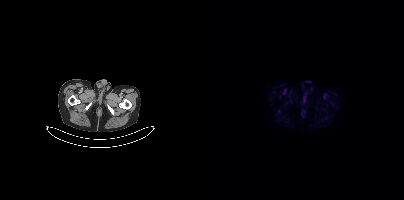
Negative for PSMA-avid disease on this slice.